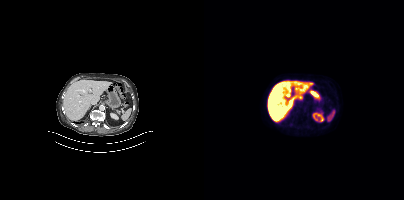
Findings: No PSMA-avid tumor lesions on this slice.
- Two-panel axial: CT | PSMA PET, [18F]PSMA-1007 tracer
- acquired on Siemens Biograph mCT Flow 20
- slice position z = -698 mm